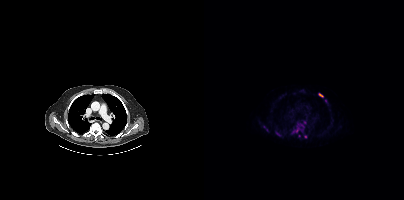
Coordinates are pixels of the whole 404×200 image, on the PET (right) panel. (showing 5 of 6 foci) PSMA-avid tumor lesion bounding box (x0, y0)-(x1, y1): (319, 93)-(323, 96). Small PSMA-avid foci (2 to 4 PET voxels across) near (center x, center y): (277, 132); (325, 100); (305, 136); (296, 130).